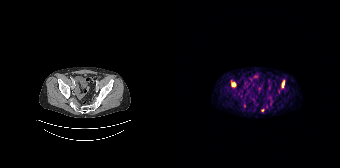
Paired axial CT (left) and PSMA PET (right), 68Ga-PSMA tracer. Slice position z = -740 mm. PET matrix 168×168, 4.1 mm in-plane voxel size. Coordinates are pixels of the whole 340×168 image, on the PET (right) panel. (showing 2 of 4 foci) PSMA-avid tumor lesion bounding boxes (x0,y0,x1,y1): [231,82,236,87] [282,81,284,87].